- Paired axial CT (left) and PSMA PET (right), 68Ga-PSMA tracer
- PET matrix 256×256, 2.7 mm in-plane voxel size
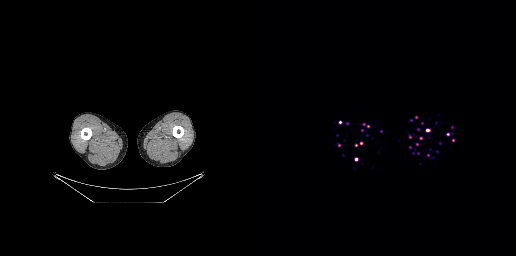
Findings: No tumor lesions annotated on this slice.